Left: CT. Right: PSMA PET, same axial level, 18F-PSMA tracer. Acquired on Siemens Biograph mCT Flow 20. Slice 133 of 466. PET matrix 200×200, 4.1 mm in-plane voxel size.
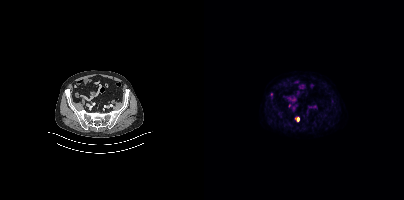
Coordinates are pixels of the whole 404×200 image, on the PET (right) panel. PSMA-avid tumor lesion bounding box (x1, y1, x2, y2): x1=295 y1=117 x2=299 y2=121. Small PSMA-avid focus (2 to 4 PET voxels across) near (center x, center y): (271, 94).